- Left: CT. Right: PSMA PET, same axial level, 18F tracer
- acquired on Siemens Biograph mCT Flow 20
- head region blanked for anonymization (face removed)
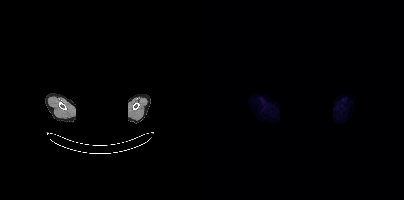
Findings: No tumor lesions annotated on this slice.